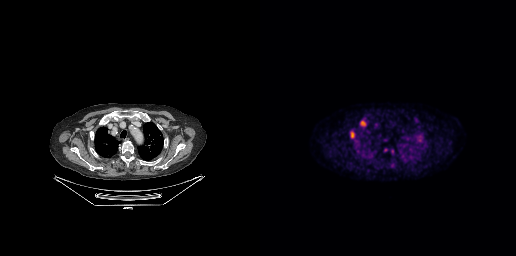
Findings: Coordinates are pixels of the whole 516×256 image, on the PET (right) panel. PSMA-avid tumor lesion bounding boxes (x0, y0)-(x1, y1): (360, 120)-(366, 126) | (350, 131)-(354, 138). Small PSMA-avid foci (2 to 4 PET voxels across) near (center x, center y): (385, 150) | (392, 151).
Technique: Paired axial CT (left) and PSMA PET (right), 18F tracer. acquired on GE Discovery 690.